modality: PSMA PET/CT | tracer: 18F | view: axial
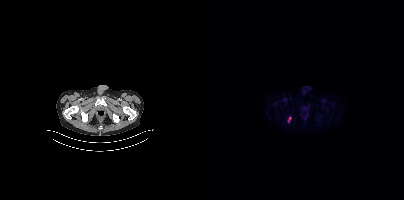
Coordinates are pixels of the whole 404×200 image, on the PET (right) panel. PSMA-avid tumor lesion bounding box (x0, y0)-(x1, y1): (288, 117)-(290, 121).